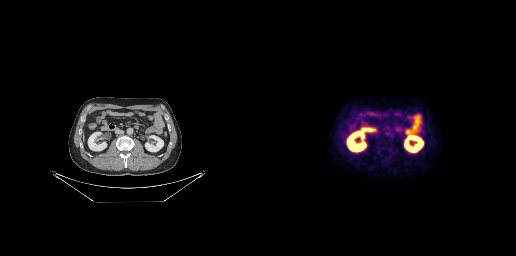
- Paired axial CT (left) and PSMA PET (right), 18F-PSMA tracer
Findings: Coordinates are pixels of the whole 516×256 image, on the PET (right) panel. Small PSMA-avid focus (2 to 4 PET voxels across) near (center x, center y): (387, 133).